Paired axial CT (left) and PSMA PET (right), [18F]PSMA-1007 tracer. Acquired on Siemens Biograph mCT Flow 20. PET matrix 200×200, 4.1 mm in-plane voxel size.
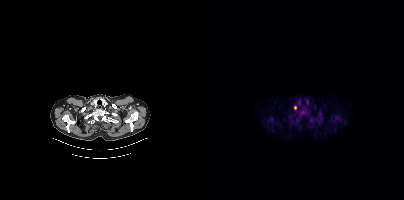
Coordinates are pixels of the whole 404×200 image, on the PET (right) panel. PSMA-avid tumor lesion bounding boxes:
| # | x0 | y0 | x1 | y1 |
|---|---|---|---|---|
| 1 | 300 | 109 | 305 | 114 |
Small PSMA-avid focus (2 to 4 PET voxels across) near (center x, center y): (295, 107).